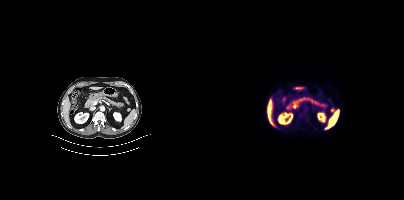
Coordinates are pixels of the whole 404×200 image, on the PET (right) panel. Small PSMA-avid focus (2 to 4 PET voxels across) near (center x, center y): (332, 110). Paired axial CT (left) and PSMA PET (right), 18F-PSMA tracer. Acquired on Siemens Biograph mCT Flow 20. PET matrix 200×200, 4.1 mm in-plane voxel size.